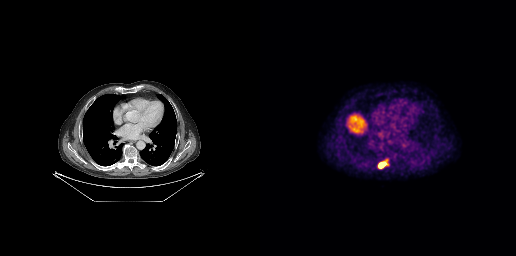
{"modality":"PSMA PET/CT","view":"axial","tracer":"[18F]PSMA-1007","image_size":[516,256],"boxes_on":"pet_panel","coord_format":"x0,y0,x1,y1","lesion_bboxes":[[378,162,385,168]]}